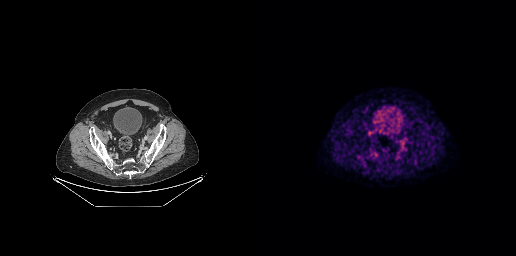
Left: CT. Right: PSMA PET, same axial level, 18F tracer. Slice 71 of 263. PET matrix 256×256, 2.7 mm in-plane voxel size. No PSMA-avid tumor lesions on this slice.